Left: CT. Right: PSMA PET, same axial level, [18F]PSMA-1007 tracer. Acquired on Siemens Biograph mCT Flow 20.
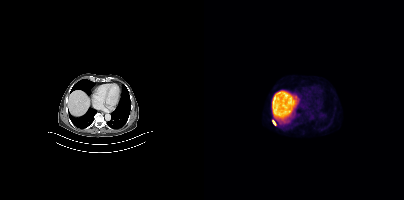
Coordinates are pixels of the whole 404×200 image, on the PET (right) panel. PSMA-avid tumor lesion bounding boxes (partial; 1 more focus not listed):
| # | x0 | y0 | x1 | y1 |
|---|---|---|---|---|
| 1 | 272 | 120 | 277 | 126 |